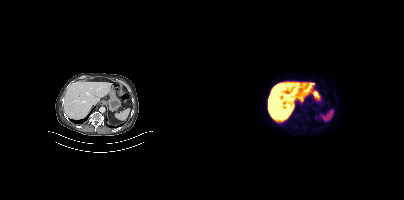
No tumor lesions annotated on this slice.